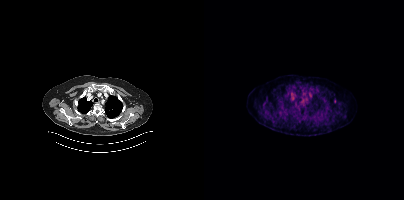
{"image_size":[404,200],"boxes_on":"pet_panel","coord_format":"x0,y0,x1,y1","partial":true,"lesion_bboxes":[],"modality":"PSMA PET/CT","view":"axial","tracer":"18F"}